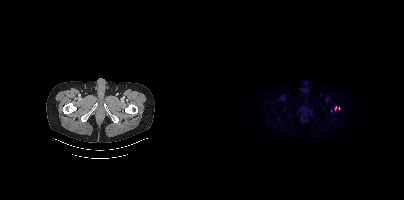
{"modality":"PSMA PET/CT","view":"axial","tracer":"18F","image_size":[404,200],"boxes_on":"pet_panel","coord_format":"x0,y0,x1,y1","lesion_bboxes":[[334,106,340,111]],"small_foci_centers":[[331,110]]}